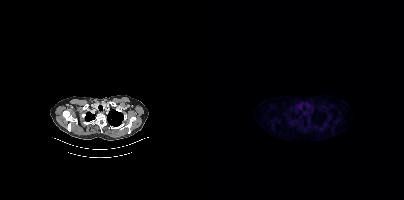
This slice has no annotated PSMA-avid lesion.